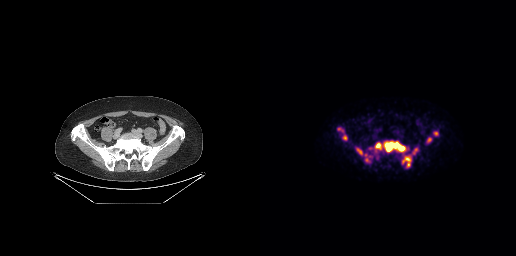
Two-panel axial: CT | PSMA PET, 18F tracer. PET matrix 256×256, 2.7 mm in-plane voxel size. Coordinates are pixels of the whole 516×256 image, on the PET (right) panel. (showing 8 of 9 foci) PSMA-avid tumor lesion bounding boxes (x1, y1, x2, y2): x1=375 y1=140 x2=408 y2=153; x1=356 y1=148 x2=369 y2=161; x1=402 y1=155 x2=411 y2=167; x1=412 y1=148 x2=417 y2=154; x1=343 y1=135 x2=347 y2=140; x1=427 y1=137 x2=431 y2=142; x1=434 y1=131 x2=438 y2=135; x1=338 y1=128 x2=343 y2=131.